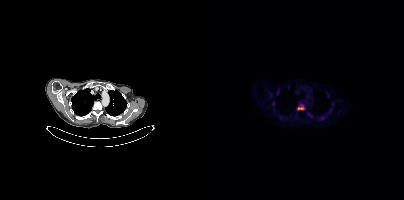
{"image_size":[404,200],"boxes_on":"pet_panel","coord_format":"x0,y0,x1,y1","lesion_bboxes":[[297,104,304,110]],"small_foci_centers":[[328,95],[321,118],[309,114]],"modality":"PSMA PET/CT","view":"axial","tracer":"18F-PSMA"}